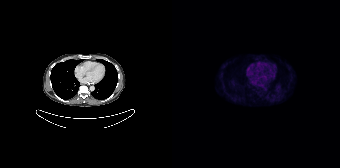
Two-panel axial: CT | PSMA PET, [18F]PSMA-1007 tracer. Acquired on Siemens Biograph 64-4R TruePoint. No tumor lesions annotated on this slice.